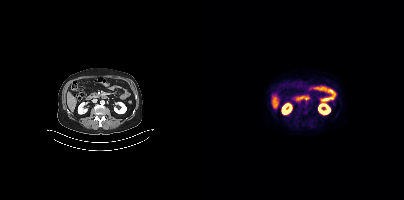
Findings: Coordinates are pixels of the whole 404×200 image, on the PET (right) panel. Small PSMA-avid focus (2 to 4 PET voxels across) near (center x, center y): (305, 111).
Technique: Left: CT. Right: PSMA PET, same axial level, [18F]PSMA-1007 tracer. PET matrix 200×200, 4.1 mm in-plane voxel size.